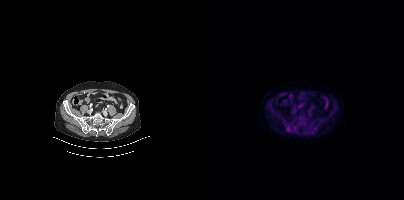
Coordinates are pixels of the whole 404×200 image, on the PET (right) panel. PSMA-avid tumor lesion bounding box (x0,y0,x1,y1): [286,126,291,131].